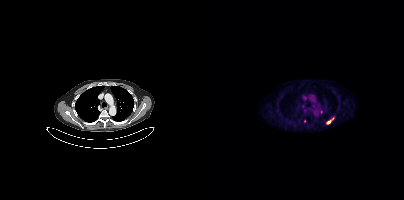
- Paired axial CT (left) and PSMA PET (right), [18F]PSMA-1007 tracer
- PET matrix 200×200, 4.1 mm in-plane voxel size
Findings: Coordinates are pixels of the whole 404×200 image, on the PET (right) panel. (showing 1 of 2 foci) Small PSMA-avid focus (2 to 4 PET voxels across) near (center x, center y): (328, 121).